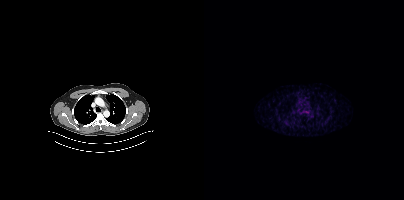
Negative for PSMA-avid disease on this slice. Two-panel axial: CT | PSMA PET, [68Ga]Ga-PSMA-11 tracer. Slice 306 of 411.